Two-panel axial: CT | PSMA PET, 18F tracer. Acquired on Siemens Biograph mCT Flow 20. Slice 263 of 423. PET matrix 200×200, 4.1 mm in-plane voxel size.
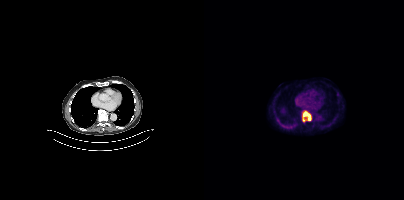
Coordinates are pixels of the whole 404×200 image, on the PET (right) panel. PSMA-avid tumor lesion bounding boxes:
| # | x0 | y0 | x1 | y1 |
|---|---|---|---|---|
| 1 | 302 | 110 | 311 | 121 |